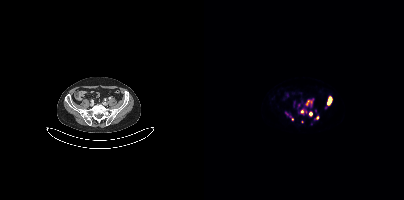
modality: PSMA PET/CT | tracer: [68Ga]Ga-PSMA-11 | view: axial | PET matrix: 200×200
Coordinates are pixels of the whole 404×200 image, on the PET (right) panel. (showing 9 of 11 foci) PSMA-avid tumor lesion bounding boxes (x1, y1, x2, y2): x1=305 y1=100 x2=312 y2=106; x1=327 y1=97 x2=331 y2=104; x1=290 y1=116 x2=293 y2=120. Small PSMA-avid foci (2 to 4 PET voxels across) near (center x, center y): (302, 111); (310, 113); (317, 118); (298, 104); (315, 110); (287, 113).